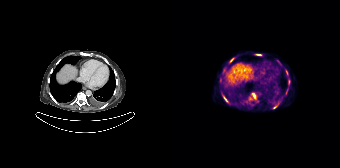
Coordinates are pixels of the whole 340×168 image, on the PET (right) panel. (showing 8 of 9 foci) PSMA-avid tumor lesion bounding boxes (x0,y0,x1,y1): [249,92,256,100], [223,96,228,102], [255,54,261,55], [229,58,233,62]. Small PSMA-avid foci (2 to 4 PET voxels across) near (center x, center y): (288, 83), (279, 62), (223, 68), (286, 72).
modality: PSMA PET/CT | tracer: 68Ga-PSMA | view: axial | PET matrix: 168×168